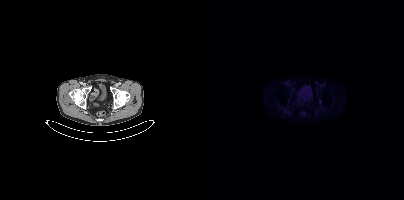
Coordinates are pixels of the whole 404×200 image, on the PET (right) panel. Small PSMA-avid focus (2 to 4 PET voxels across) near (center x, center y): (319, 101).